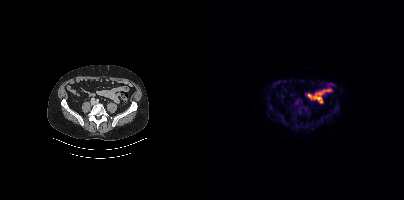
Technique: Paired axial CT (left) and PSMA PET (right), 18F tracer. slice position z = -1241 mm.
Findings: Coordinates are pixels of the whole 404×200 image, on the PET (right) panel. (showing 7 of 8 foci) PSMA-avid tumor lesion bounding boxes (x0,y0,x1,y1): [296,101,306,113] [267,98,274,111] [332,108,336,112]. Small PSMA-avid foci (2 to 4 PET voxels across) near (center x, center y): (294, 119) (326, 116) (282, 118) (337, 105).